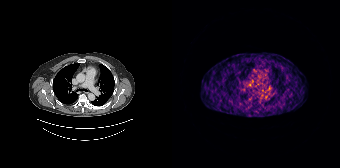
modality: PSMA PET/CT | tracer: [68Ga]Ga-PSMA-11 | view: axial | PET matrix: 168×168
Coordinates are pixels of the whole 340×168 image, on the PET (right) panel. Small PSMA-avid focus (2 to 4 PET voxels across) near (center x, center y): (249, 85).